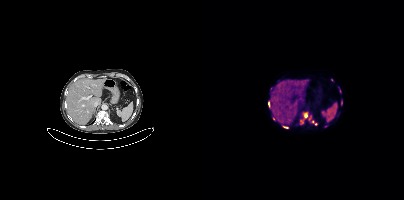
{"modality":"PSMA PET/CT","view":"axial","tracer":"[18F]PSMA-1007","image_size":[404,200],"boxes_on":"pet_panel","coord_format":"x0,y0,x1,y1","partial":true,"lesion_bboxes":[[300,112,307,124],[309,118,317,125],[283,126,288,128],[341,101,342,105],[268,102,269,106]],"small_foci_centers":[[274,118],[325,126]]}